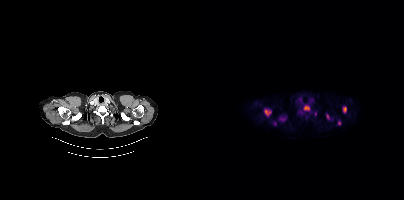
Two-panel axial: CT | PSMA PET, 18F-PSMA tracer. Coordinates are pixels of the whole 404×200 image, on the PET (right) panel. (showing 9 of 11 foci) PSMA-avid tumor lesion bounding boxes (x0, y0)-(x1, y1): (264, 109)-(271, 116) / (304, 106)-(309, 110) / (343, 107)-(346, 112) / (326, 114)-(328, 118). Small PSMA-avid foci (2 to 4 PET voxels across) near (center x, center y): (307, 116) / (281, 119) / (339, 123) / (275, 123) / (299, 111).